- Paired axial CT (left) and PSMA PET (right), [18F]PSMA-1007 tracer
- acquired on Siemens Biograph mCT Flow 20
- PET matrix 200×200, 4.1 mm in-plane voxel size
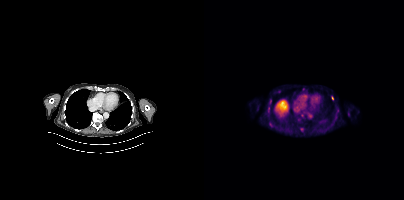
Findings: Coordinates are pixels of the whole 404×200 image, on the PET (right) panel. Small PSMA-avid focus (2 to 4 PET voxels across) near (center x, center y): (332, 98).